Paired axial CT (left) and PSMA PET (right), 18F-PSMA tracer. Acquired on Siemens Biograph mCT Flow 20. PET matrix 200×200, 4.1 mm in-plane voxel size.
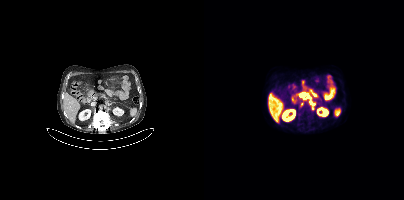
Coordinates are pixels of the whole 404×200 image, on the PET (right) panel. PSMA-avid tumor lesion bounding boxes:
| # | x0 | y0 | x1 | y1 |
|---|---|---|---|---|
| 1 | 300 | 93 | 305 | 96 |
| 2 | 309 | 101 | 314 | 105 |
| 3 | 300 | 101 | 303 | 106 |